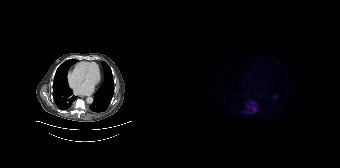
- Left: CT. Right: PSMA PET, same axial level, 18F tracer
- PET matrix 168×168, 4.1 mm in-plane voxel size
Findings: Coordinates are pixels of the whole 340×168 image, on the PET (right) panel. (showing 3 of 5 foci) PSMA-avid tumor lesion bounding boxes (x1, y1, x2, y2): x1=251 y1=106 x2=256 y2=111 | x1=251 y1=102 x2=255 y2=104. Small PSMA-avid focus (2 to 4 PET voxels across) near (center x, center y): (248, 106).